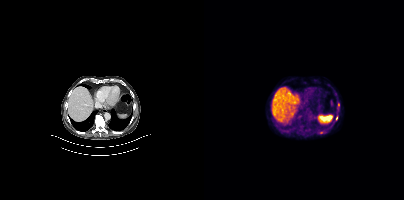
- Two-panel axial: CT | PSMA PET, 18F tracer
- acquired on Siemens Biograph mCT Flow 20
Findings: Coordinates are pixels of the whole 404×200 image, on the PET (right) panel. Small PSMA-avid foci (2 to 4 PET voxels across) near (center x, center y): (321, 132) | (338, 104) | (336, 118).